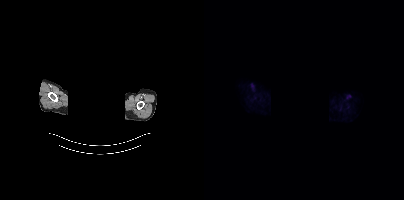
{"modality":"PSMA PET/CT","view":"axial","tracer":"18F-PSMA","image_size":[404,200],"boxes_on":"pet_panel","coord_format":"x0,y0,x1,y1","psma_avid_lesions":false,"de-identification":"facial region redacted"}